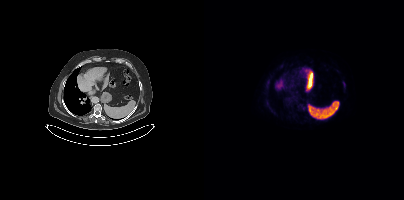
modality: PSMA PET/CT | tracer: 18F | view: axial
No PSMA-avid tumor lesions on this slice.